Technique: Paired axial CT (left) and PSMA PET (right), 18F-PSMA tracer.
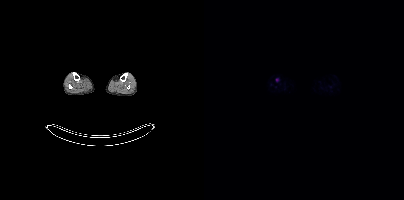
Findings: Coordinates are pixels of the whole 404×200 image, on the PET (right) panel. Small PSMA-avid focus (2 to 4 PET voxels across) near (center x, center y): (276, 79).